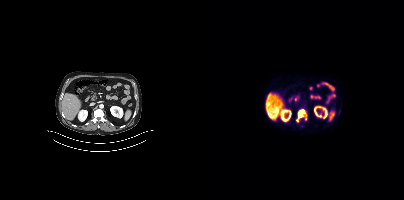
{"image_size":[404,200],"boxes_on":"pet_panel","coord_format":"x0,y0,x1,y1","lesion_bboxes":[[296,109,307,122]],"modality":"PSMA PET/CT","view":"axial","tracer":"[18F]PSMA-1007"}